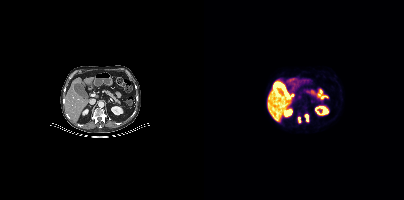
Coordinates are pixels of the whole 404×200 image, on the PET (right) panel. PSMA-avid tumor lesion bounding boxes (x1, y1, x2, y2): x1=305 y1=115 x2=308 y2=121; x1=298 y1=117 x2=301 y2=122.